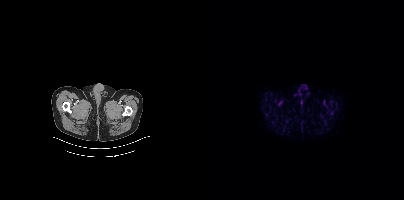
- Left: CT. Right: PSMA PET, same axial level, 18F tracer
- acquired on Siemens Biograph mCT Flow 20
- PET matrix 200×200, 4.1 mm in-plane voxel size
Findings: No PSMA-avid tumor lesions on this slice.